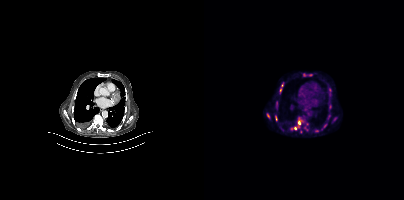
Coordinates are pixels of the whole 404×200 image, on the PET (right) panel. (showing 13 of 14 foci) PSMA-avid tumor lesion bounding boxes (x0,y0,x1,y1): [292,118,304,129]; [279,82,283,92]; [304,123,308,131]; [329,88,331,96]; [266,113,270,118]; [275,115,277,121]. Small PSMA-avid foci (2 to 4 PET voxels across) near (center x, center y): (304, 74); (329, 116); (335, 118); (316, 130); (330, 107); (324, 126); (300, 131).